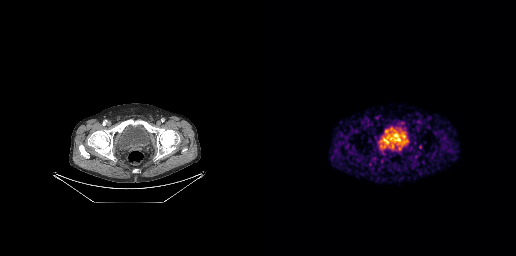
No tumor lesions annotated on this slice.